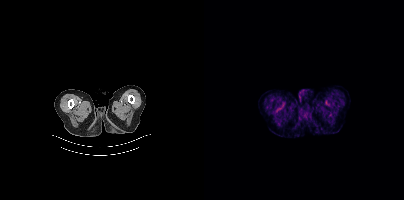
{"image_size":[404,200],"boxes_on":"pet_panel","coord_format":"x0,y0,x1,y1","psma_avid_lesions":false,"modality":"PSMA PET/CT","view":"axial","tracer":"18F-PSMA"}